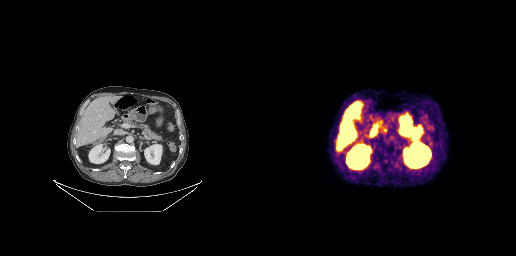
No PSMA-avid tumor lesions on this slice.